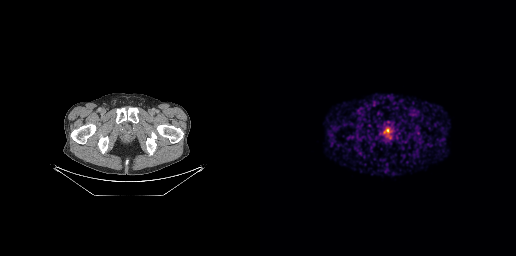
modality: PSMA PET/CT | tracer: [68Ga]Ga-PSMA-11 | view: axial
No PSMA-avid tumor lesions on this slice.